Left: CT. Right: PSMA PET, same axial level, [18F]PSMA-1007 tracer.
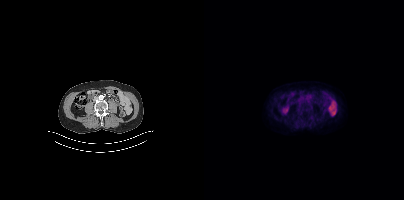
Only PSMA-avid lesion pieces thinner than 2 PET voxels on this slice (not listed).